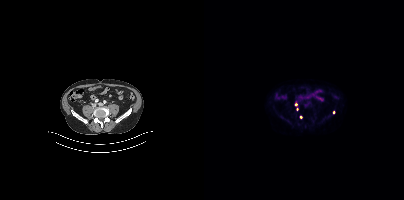
Technique: Left: CT. Right: PSMA PET, same axial level, 18F tracer. slice 140 of 421.
Findings: Only PSMA-avid lesion pieces thinner than 2 PET voxels on this slice (not listed).